- Paired axial CT (left) and PSMA PET (right), 18F tracer
- PET matrix 256×256, 2.7 mm in-plane voxel size
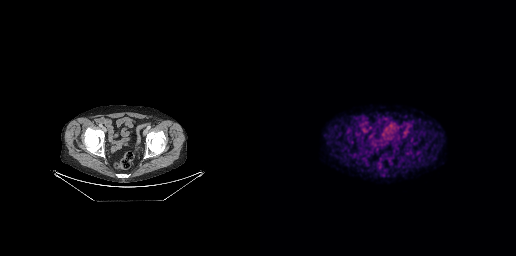
Findings: No PSMA-avid tumor lesions on this slice.